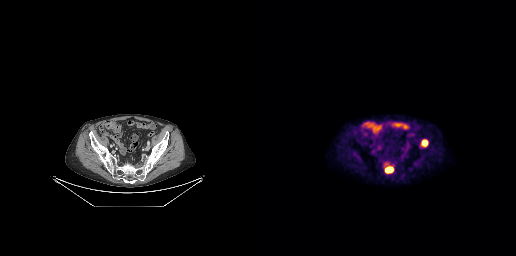
modality: PSMA PET/CT | tracer: 18F | view: axial | PET matrix: 256×256
Coordinates are pixels of the whole 516×256 image, on the PET (right) panel. PSMA-avid tumor lesion bounding boxes (x0,y0,x1,y1): [385,167,393,172] [421,140,427,146].